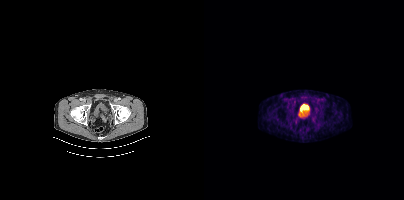
Paired axial CT (left) and PSMA PET (right), 18F-PSMA tracer. PET matrix 200×200, 4.1 mm in-plane voxel size. No tumor lesions annotated on this slice.